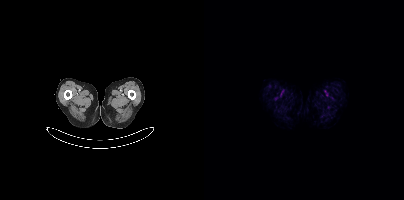
{"modality":"PSMA PET/CT","view":"axial","tracer":"18F-PSMA","image_size":[404,200],"boxes_on":"pet_panel","coord_format":"x0,y0,x1,y1","psma_avid_lesions":false}